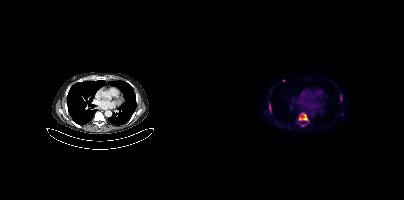
{"modality":"PSMA PET/CT","view":"axial","tracer":"18F-PSMA","image_size":[404,200],"boxes_on":"pet_panel","coord_format":"x0,y0,x1,y1","lesion_bboxes":[[299,113,308,120],[269,103,271,112],[340,95,341,101]],"small_foci_centers":[[283,80],[302,125]]}